Paired axial CT (left) and PSMA PET (right), [18F]PSMA-1007 tracer. Slice 90 of 425.
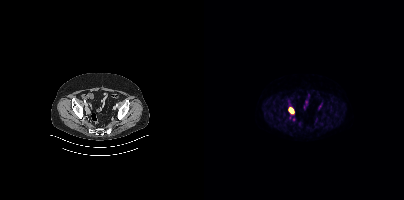
Coordinates are pixels of the whole 404×200 image, on the PET (right) panel. PSMA-avid tumor lesion bounding boxes:
| # | x0 | y0 | x1 | y1 |
|---|---|---|---|---|
| 1 | 288 | 107 | 294 | 114 |